De-identified by setting a box covering the face to black before release.
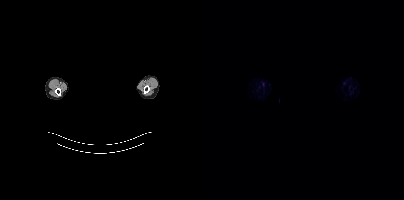
This slice has no annotated PSMA-avid lesion.